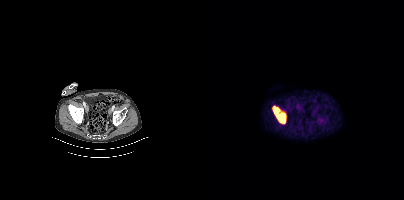
Left: CT. Right: PSMA PET, same axial level, 18F-PSMA tracer. Acquired on Siemens Biograph mCT Flow 20. PET matrix 200×200, 4.1 mm in-plane voxel size.
Coordinates are pixels of the whole 404×200 image, on the PET (right) panel. PSMA-avid tumor lesion bounding boxes (partial; 1 more focus not listed):
| # | x0 | y0 | x1 | y1 |
|---|---|---|---|---|
| 1 | 272 | 105 | 286 | 124 |